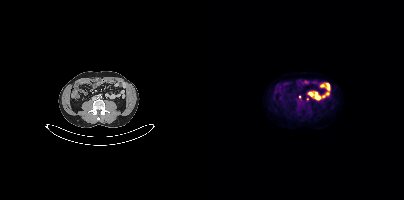
Paired axial CT (left) and PSMA PET (right), 18F tracer. Coordinates are pixels of the whole 404×200 image, on the PET (right) panel. (showing 1 of 2 foci) Small PSMA-avid focus (2 to 4 PET voxels across) near (center x, center y): (299, 96).